Technique: Two-panel axial: CT | PSMA PET, 18F tracer.
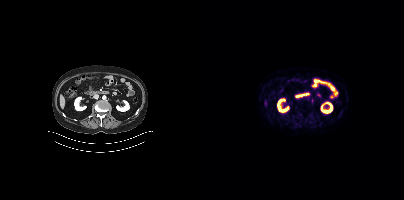
Findings: No tumor lesions annotated on this slice.